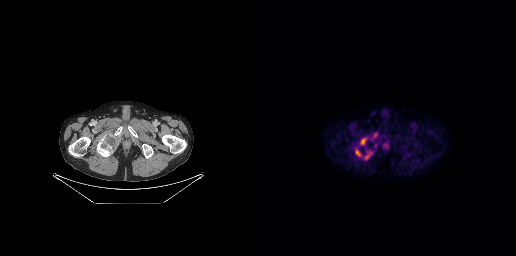
{"modality":"PSMA PET/CT","view":"axial","tracer":"18F-PSMA","image_size":[516,256],"boxes_on":"pet_panel","coord_format":"x0,y0,x1,y1","lesion_bboxes":[[364,151,372,159],[360,138,366,144],[355,149,361,156],[374,133,377,137]]}